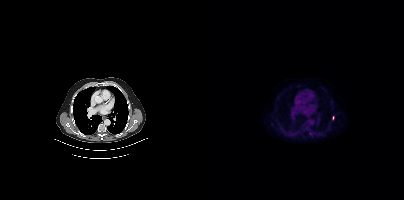
Left: CT. Right: PSMA PET, same axial level, [18F]PSMA-1007 tracer. Only PSMA-avid lesion pieces thinner than 2 PET voxels on this slice (not listed).